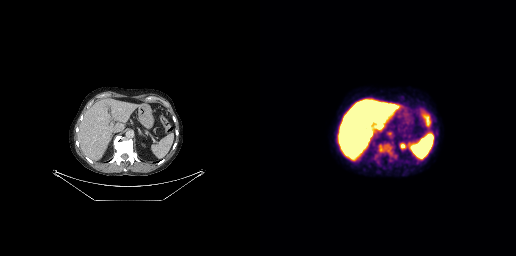
Paired axial CT (left) and PSMA PET (right), 18F-PSMA tracer. Acquired on GE Discovery 690. Only PSMA-avid lesion pieces thinner than 2 PET voxels on this slice (not listed).